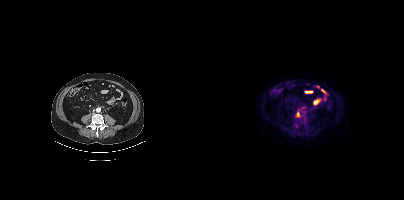
Technique: Left: CT. Right: PSMA PET, same axial level, 18F tracer. PET matrix 200×200, 4.1 mm in-plane voxel size.
Findings: Coordinates are pixels of the whole 404×200 image, on the PET (right) panel. (showing 1 of 2 foci) PSMA-avid tumor lesion bounding box (x0,y0,x1,y1): [296,112,299,116].